Two-panel axial: CT | PSMA PET, 18F tracer. A rectangle over the head was blacked out to remove identifiable facial features.
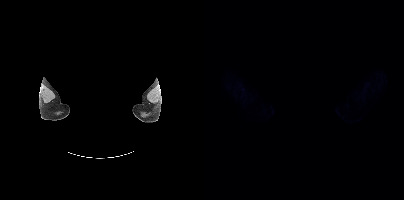
This slice has no annotated PSMA-avid lesion.